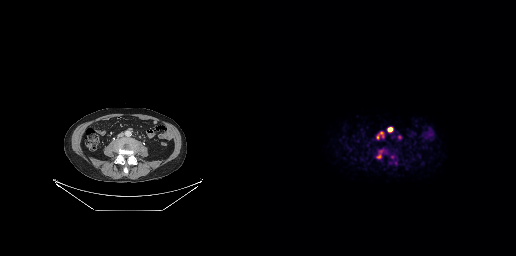
{"modality":"PSMA PET/CT","view":"axial","tracer":"68Ga","image_size":[516,256],"boxes_on":"pet_panel","coord_format":"x0,y0,x1,y1","partial":true,"lesion_bboxes":[],"small_foci_centers":[[389,129],[378,136],[378,156],[399,137],[380,133]]}